Left: CT. Right: PSMA PET, same axial level, 18F tracer. PET matrix 200×200, 4.1 mm in-plane voxel size.
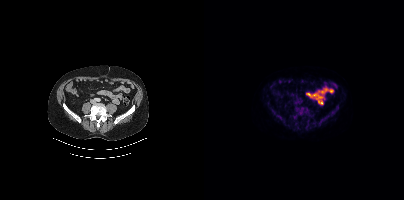
Coordinates are pixels of the whole 404×200 image, on the PET (right) panel. PSMA-avid tumor lesion bounding boxes (partial; 2 more foci not listed):
| # | x0 | y0 | x1 | y1 |
|---|---|---|---|---|
| 1 | 295 | 101 | 306 | 115 |
| 2 | 320 | 115 | 328 | 123 |
| 3 | 271 | 107 | 275 | 112 |
| 4 | 331 | 109 | 336 | 114 |
| 5 | 293 | 117 | 296 | 121 |